Two-panel axial: CT | PSMA PET, 18F tracer.
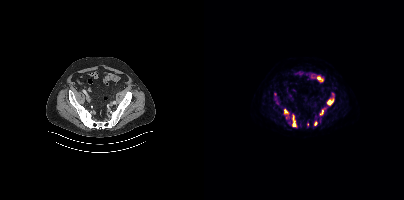
Coordinates are pixels of the whole 404×200 image, on the PET (right) panel. (showing 8 of 9 foci) PSMA-avid tumor lesion bounding boxes (x1, y1, x2, y2): x1=327 y1=97 x2=333 y2=105 / x1=292 y1=115 x2=295 y2=126 / x1=284 y1=109 x2=288 y2=114. Small PSMA-avid foci (2 to 4 PET voxels across) near (center x, center y): (315, 123) / (290, 123) / (321, 113) / (307, 124) / (332, 94).